Two-panel axial: CT | PSMA PET, 18F tracer. Acquired on GE Discovery 690. Slice 123 of 263.
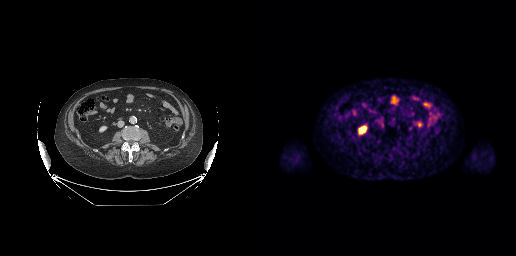
Negative for PSMA-avid disease on this slice.